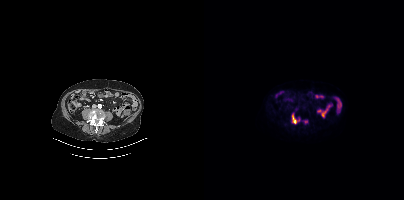
Coordinates are pixels of the whole 404×200 image, on the PET (right) panel. PSMA-avid tumor lesion bounding boxes (x1, y1, x2, y2): x1=291 y1=113 x2=300 y2=124 / x1=303 y1=120 x2=307 y2=123.